modality: PSMA PET/CT | tracer: 18F | view: axial | PET matrix: 200×200 | de-identification: head region blanked (face removed)
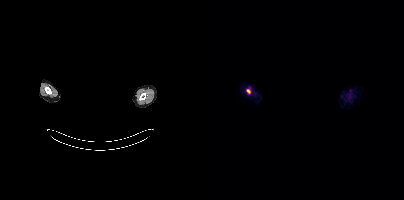
Coordinates are pixels of the whole 404×200 image, on the PET (right) panel. PSMA-avid tumor lesion bounding box (x1, y1, x2, y2): x1=246 y1=89 x2=250 y2=93.